Two-panel axial: CT | PSMA PET, 18F tracer.
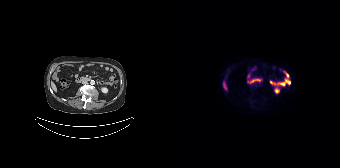
No PSMA-avid tumor lesions on this slice.